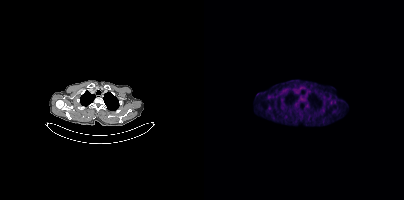
{"modality":"PSMA PET/CT","view":"axial","tracer":"18F-PSMA","image_size":[404,200],"boxes_on":"pet_panel","coord_format":"x0,y0,x1,y1","psma_avid_lesions":false}